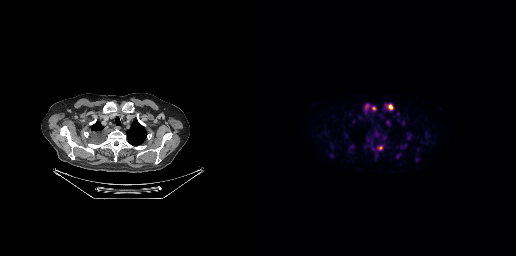
modality: PSMA PET/CT | tracer: 18F | view: axial | PET matrix: 256×256
Coordinates are pixels of the whole 516×256 image, on the PET (right) panel. PSMA-avid tumor lesion bounding boxes (x0,y0,x1,y1): [384,104,394,111], [378,146,382,149], [372,106,375,110], [365,104,368,109]. Small PSMA-avid foci (2 to 4 PET voxels across) near (center x, center y): (387, 122), (403, 123), (397, 113).